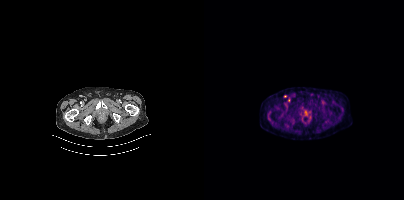
Coordinates are pixels of the whole 404×200 image, on the PET (right) panel. Small PSMA-avid foci (2 to 4 PET voxels across) near (center x, center y): (285, 96); (288, 100).